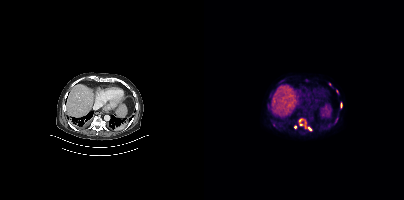
{"modality":"PSMA PET/CT","view":"axial","tracer":"[18F]PSMA-1007","image_size":[404,200],"boxes_on":"pet_panel","coord_format":"x0,y0,x1,y1","partial":true,"lesion_bboxes":[[298,118,312,131],[341,102,342,107]],"small_foci_centers":[[295,126]]}